Paired axial CT (left) and PSMA PET (right), 18F-PSMA tracer. Slice 115 of 442. PET matrix 200×200, 4.1 mm in-plane voxel size.
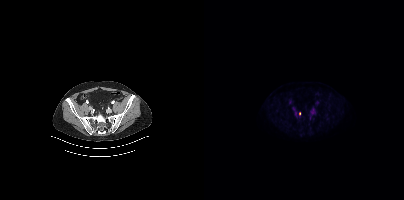
Coordinates are pixels of the whole 404×200 image, on the PET (right) panel. Small PSMA-avid focus (2 to 4 PET voxels across) near (center x, center y): (299, 113).